Paired axial CT (left) and PSMA PET (right), 18F-PSMA tracer. Slice 173 of 421.
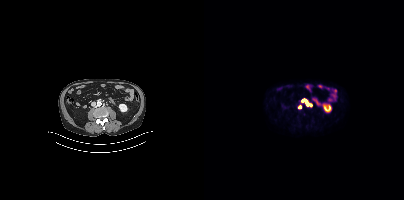
Coordinates are pixels of the whole 404×200 image, on the PET (right) panel. PSMA-avid tumor lesion bounding box (x0,y0,x1,y1): [302,99,311,106]. Small PSMA-avid focus (2 to 4 PET voxels across) near (center x, center y): (300, 106).